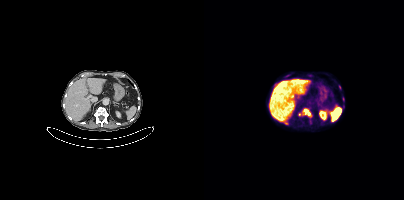
Findings: Coordinates are pixels of the whole 404×200 image, on the PET (right) panel. PSMA-avid tumor lesion bounding box (x0, y0)-(x1, y1): (303, 109)-(310, 115). Small PSMA-avid focus (2 to 4 PET voxels across) near (center x, center y): (299, 114).
- Paired axial CT (left) and PSMA PET (right), 18F-PSMA tracer
- acquired on Siemens Biograph mCT Flow 20
- PET matrix 200×200, 4.1 mm in-plane voxel size